modality: PSMA PET/CT | tracer: [18F]PSMA-1007 | view: axial | PET matrix: 200×200
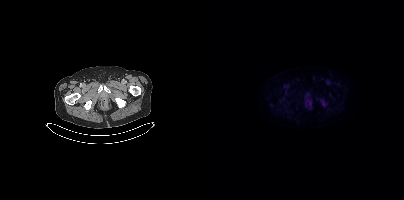
No PSMA-avid tumor lesions on this slice.